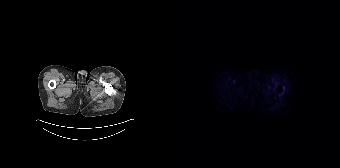
Findings: Only PSMA-avid lesion pieces thinner than 2 PET voxels on this slice (not listed).
- Left: CT. Right: PSMA PET, same axial level, [18F]PSMA-1007 tracer
- slice position z = -1234 mm